- Paired axial CT (left) and PSMA PET (right), [18F]PSMA-1007 tracer
- acquired on GE Discovery 690
- slice 98 of 299
- PET matrix 256×256, 2.7 mm in-plane voxel size
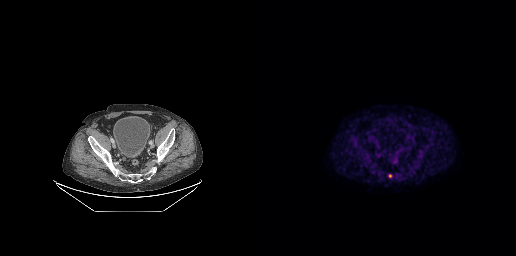
Findings: Coordinates are pixels of the whole 516×256 image, on the PET (right) panel. Small PSMA-avid focus (2 to 4 PET voxels across) near (center x, center y): (390, 175).